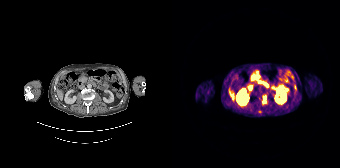
Coordinates are pixels of the whole 340×168 image, on the PET (right) panel. Small PSMA-avid foci (2 to 4 PET voxels across) near (center x, center y): (264, 99); (259, 111).
modality: PSMA PET/CT | tracer: 68Ga-PSMA | view: axial | PET matrix: 168×168